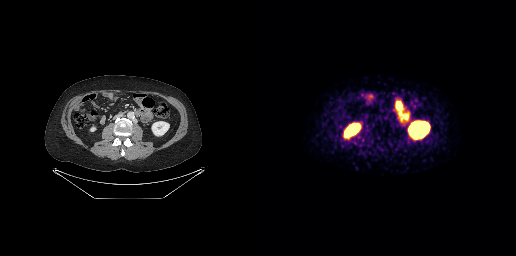
Negative for PSMA-avid disease on this slice. Paired axial CT (left) and PSMA PET (right), [68Ga]Ga-PSMA-11 tracer. Acquired on GE Discovery 690. Slice position z = -723 mm. PET matrix 256×256, 2.7 mm in-plane voxel size.